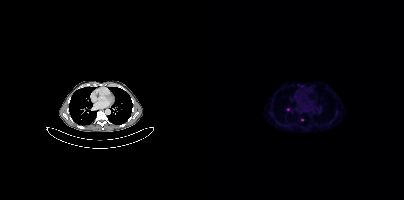
- Left: CT. Right: PSMA PET, same axial level, 68Ga tracer
- slice 259 of 409
- PET matrix 200×200, 4.1 mm in-plane voxel size
Findings: Coordinates are pixels of the whole 404×200 image, on the PET (right) panel. Small PSMA-avid foci (2 to 4 PET voxels across) near (center x, center y): (288, 109) | (298, 84) | (301, 119).